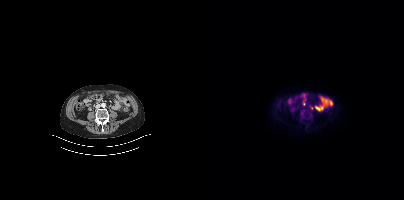
Findings: Coordinates are pixels of the whole 404×200 image, on the PET (right) panel. Small PSMA-avid focus (2 to 4 PET voxels across) near (center x, center y): (311, 107).
Technique: Left: CT. Right: PSMA PET, same axial level, [18F]PSMA-1007 tracer. acquired on Siemens Biograph mCT Flow 20. slice position z = -637 mm.